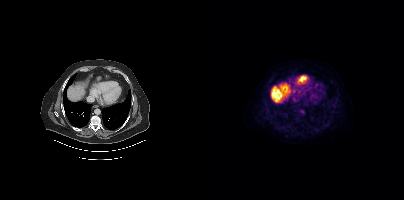
{"modality":"PSMA PET/CT","view":"axial","tracer":"[18F]PSMA-1007","image_size":[404,200],"boxes_on":"pet_panel","coord_format":"x0,y0,x1,y1","psma_avid_lesions":false}